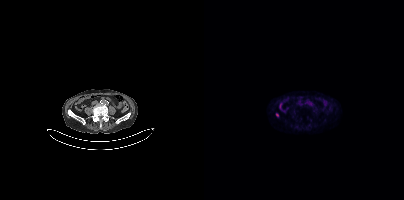
Coordinates are pixels of the whole 404×200 image, on the PET (right) panel. Small PSMA-avid focus (2 to 4 PET voxels across) near (center x, center y): (277, 114).